Two-panel axial: CT | PSMA PET, [18F]PSMA-1007 tracer. Acquired on Siemens Biograph mCT Flow 20. Slice position z = -1443 mm. PET matrix 200×200, 4.1 mm in-plane voxel size.
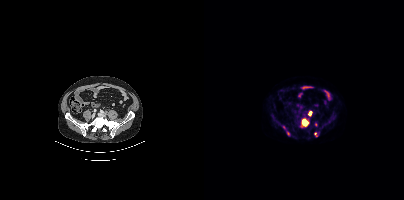
Coordinates are pixels of the whole 404×200 image, on the PET (right) panel. PSMA-avid tumor lesion bounding boxes (partial; 2 more foci not listed):
| # | x0 | y0 | x1 | y1 |
|---|---|---|---|---|
| 1 | 301 | 118 | 308 | 126 |
| 2 | 308 | 111 | 312 | 116 |
Small PSMA-avid focus (2 to 4 PET voxels across) near (center x, center y): (315, 134).